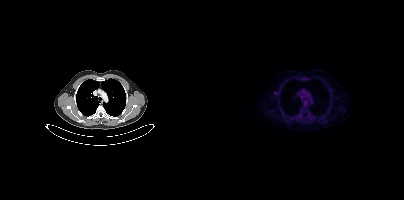
{"modality":"PSMA PET/CT","view":"axial","tracer":"18F-PSMA","image_size":[404,200],"boxes_on":"pet_panel","coord_format":"x0,y0,x1,y1","lesion_bboxes":[],"small_foci_centers":[[275,93]]}